Left: CT. Right: PSMA PET, same axial level, [18F]PSMA-1007 tracer. Acquired on Siemens Biograph mCT Flow 20. Slice position z = -841 mm. PET matrix 200×200, 4.1 mm in-plane voxel size.
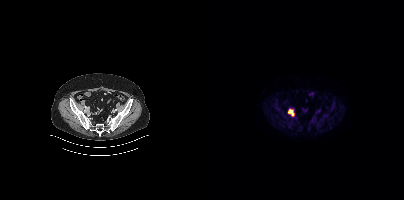
Coordinates are pixels of the whole 404×200 image, on the PET (right) panel. PSMA-avid tumor lesion bounding boxes:
| # | x0 | y0 | x1 | y1 |
|---|---|---|---|---|
| 1 | 288 | 109 | 294 | 116 |